- Left: CT. Right: PSMA PET, same axial level, 18F tracer
- acquired on Siemens Biograph mCT Flow 20
- slice position z = -597 mm
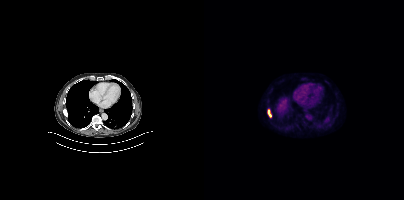
Findings: Coordinates are pixels of the whole 404×200 image, on the PET (right) panel. PSMA-avid tumor lesion bounding box (x0, y0)-(x1, y1): (268, 110)-(271, 117).